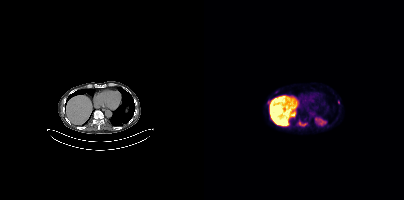
Coordinates are pixels of the whole 404×200 image, on the PET (right) panel. (showing 2 of 4 foci) PSMA-avid tumor lesion bounding box (x1, y1, x2, y2): x1=299 y1=122 x2=307 y2=125. Small PSMA-avid focus (2 to 4 PET voxels across) near (center x, center y): (276, 91).